Paired axial CT (left) and PSMA PET (right), [18F]PSMA-1007 tracer. Acquired on Siemens Biograph mCT Flow 20. PET matrix 200×200, 4.1 mm in-plane voxel size.
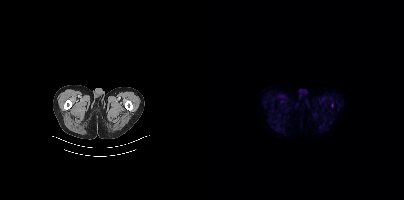
No PSMA-avid tumor lesions on this slice.